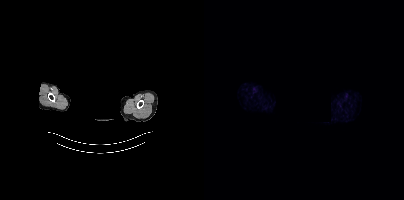
Findings: No PSMA-avid tumor lesions on this slice.
Technique: Paired axial CT (left) and PSMA PET (right), 68Ga-PSMA tracer. acquired on Siemens Biograph mCT Flow 20. slice position z = -866 mm.
Note: The head region is masked for de-identification.